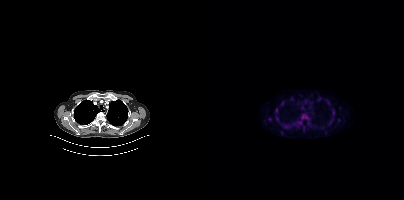
{"modality":"PSMA PET/CT","view":"axial","tracer":"18F-PSMA","image_size":[404,200],"boxes_on":"pet_panel","coord_format":"x0,y0,x1,y1","lesion_bboxes":[[333,110,334,114]],"small_foci_centers":[[276,110],[277,118],[282,103],[269,118]]}